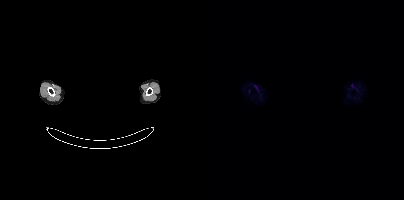
- Two-panel axial: CT | PSMA PET, [18F]PSMA-1007 tracer
- slice position z = -1026 mm
- PET matrix 200×200, 4.1 mm in-plane voxel size
- facial anatomy redacted by setting a rectangular region of the head to black
Findings: No tumor lesions annotated on this slice.